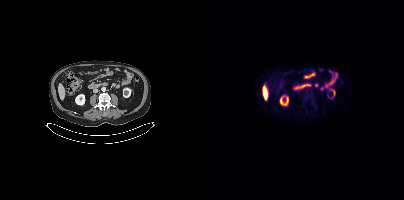
{"modality":"PSMA PET/CT","view":"axial","tracer":"[18F]PSMA-1007","image_size":[404,200],"boxes_on":"pet_panel","coord_format":"x0,y0,x1,y1","psma_avid_lesions":false}